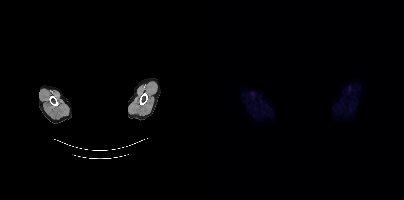
The face region was removed for patient privacy by blanking a rectangle over the head. Two-panel axial: CT | PSMA PET, 18F tracer. PET matrix 200×200, 4.1 mm in-plane voxel size. No PSMA-avid tumor lesions on this slice.